Technique: Paired axial CT (left) and PSMA PET (right), [68Ga]Ga-PSMA-11 tracer. acquired on GE Discovery 690. PET matrix 256×256, 2.7 mm in-plane voxel size.
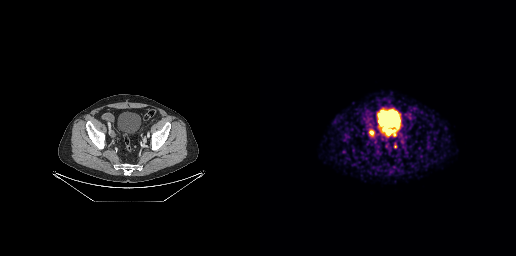
Findings: Coordinates are pixels of the whole 516×256 image, on the PET (right) panel. PSMA-avid tumor lesion bounding boxes (x1, y1, x2, y2): x1=369 y1=130 x2=373 y2=135 / x1=394 y1=144 x2=396 y2=148.